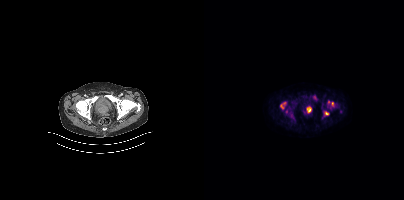
{"image_size":[404,200],"boxes_on":"pet_panel","coord_format":"x0,y0,x1,y1","lesion_bboxes":[[280,103,286,109],[307,107,311,112],[324,111,328,115],[331,102,333,106]],"small_foci_centers":[[286,110],[328,101]],"modality":"PSMA PET/CT","view":"axial","tracer":"18F-PSMA"}